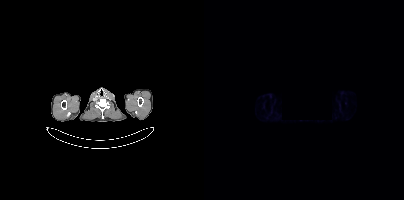
{"modality":"PSMA PET/CT","view":"axial","tracer":"[68Ga]Ga-PSMA-11","image_size":[404,200],"boxes_on":"pet_panel","coord_format":"x0,y0,x1,y1","deidentification":"region redacted","psma_avid_lesions":false}